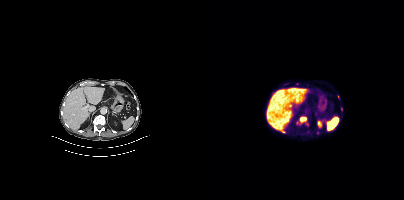
Coordinates are pixels of the whole 404×200 image, on the PET (right) panel. (showing 4 of 5 foci) PSMA-avid tumor lesion bounding box (x0, y0)-(x1, y1): (300, 117)-(306, 121). Small PSMA-avid foci (2 to 4 PET voxels across) near (center x, center y): (283, 131) / (341, 109) / (296, 83).
modality: PSMA PET/CT | tracer: 18F | view: axial